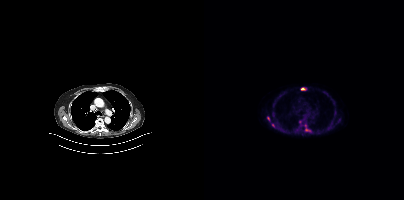
Technique: Left: CT. Right: PSMA PET, same axial level, [18F]PSMA-1007 tracer. PET matrix 200×200, 4.1 mm in-plane voxel size.
Findings: Coordinates are pixels of the whole 404×200 image, on the PET (right) panel. PSMA-avid tumor lesion bounding boxes (x0, y0)-(x1, y1): (304, 124)-(310, 131) | (301, 88)-(305, 90). Small PSMA-avid foci (2 to 4 PET voxels across) near (center x, center y): (327, 128) | (268, 118) | (300, 122) | (273, 125).